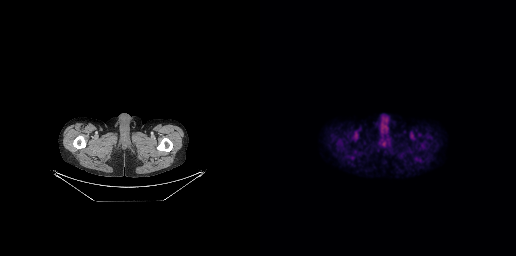
No PSMA-avid tumor lesions on this slice.
modality: PSMA PET/CT | tracer: 18F | view: axial